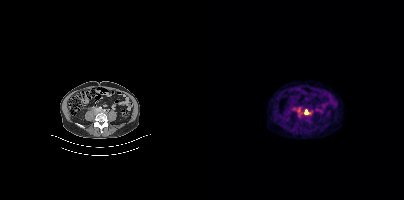
Coordinates are pixels of the whole 404×200 image, on the PET (right) panel. PSMA-avid tumor lesion bounding boxes:
| # | x0 | y0 | x1 | y1 |
|---|---|---|---|---|
| 1 | 296 | 108 | 301 | 114 |
| 2 | 304 | 109 | 309 | 114 |
Two-panel axial: CT | PSMA PET, 18F tracer. Acquired on Siemens Biograph mCT Flow 20. PET matrix 200×200, 4.1 mm in-plane voxel size.